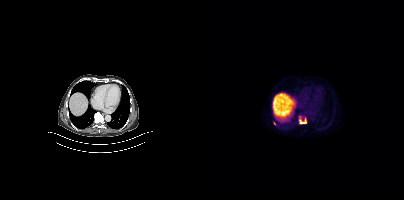
{"modality":"PSMA PET/CT","view":"axial","tracer":"18F-PSMA","image_size":[404,200],"boxes_on":"pet_panel","coord_format":"x0,y0,x1,y1","lesion_bboxes":[[299,116,306,123],[273,121,276,125]]}